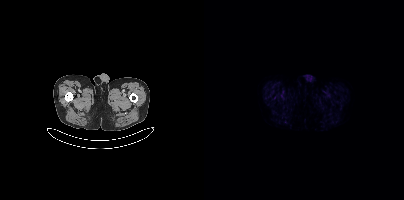
Findings: This slice has no annotated PSMA-avid lesion.
Technique: Two-panel axial: CT | PSMA PET, 18F-PSMA tracer.